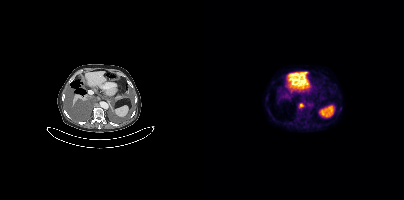
Coordinates are pixels of the whole 404×200 image, on the PET (right) panel. PSMA-avid tumor lesion bounding box (x0, y0)-(x1, y1): (299, 103)-(303, 107).